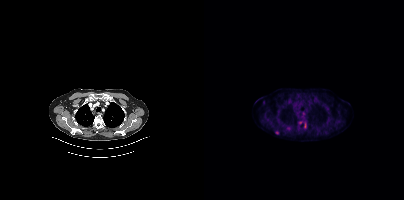
Coordinates are pixels of the whole 404×200 image, on the PET (right) panel. PSMA-avid tumor lesion bounding box (x0, y0)-(x1, y1): (304, 123)-(306, 127). Small PSMA-avid foci (2 to 4 PET voxels across) near (center x, center y): (276, 132) / (288, 128) / (300, 122).